Left: CT. Right: PSMA PET, same axial level, 18F tracer. Slice position z = -1010 mm. PET matrix 200×200, 4.1 mm in-plane voxel size.
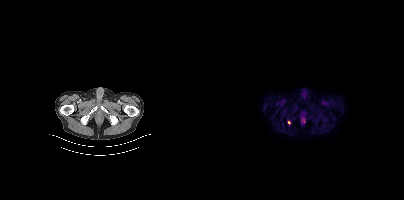
Coordinates are pixels of the whole 404×200 image, on the PET (right) panel. Small PSMA-avid focus (2 to 4 PET voxels across) near (center x, center y): (289, 122).